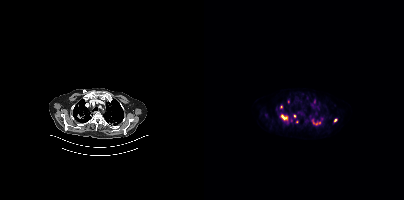
{"modality":"PSMA PET/CT","view":"axial","tracer":"18F","image_size":[404,200],"boxes_on":"pet_panel","coord_format":"x0,y0,x1,y1","partial":true,"lesion_bboxes":[[312,119,322,125],[280,115,287,120]],"small_foci_centers":[[281,106],[295,116],[291,120],[335,120],[296,121],[288,101]]}